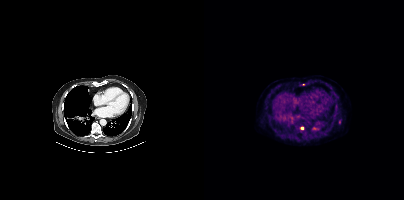
{"modality":"PSMA PET/CT","view":"axial","tracer":"18F-PSMA","image_size":[404,200],"boxes_on":"pet_panel","coord_format":"x0,y0,x1,y1","partial":true,"lesion_bboxes":[[312,127,316,129]],"small_foci_centers":[[339,121],[302,128]]}